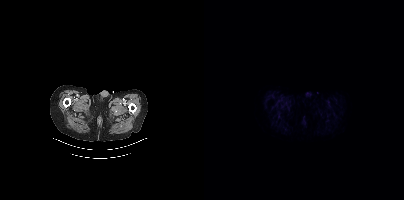
{"image_size":[404,200],"boxes_on":"pet_panel","coord_format":"x0,y0,x1,y1","psma_avid_lesions":false,"modality":"PSMA PET/CT","view":"axial","tracer":"[18F]PSMA-1007"}